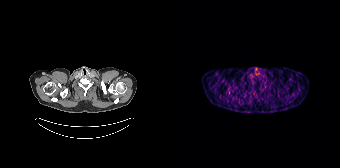
modality: PSMA PET/CT | tracer: [68Ga]Ga-PSMA-11 | view: axial | PET matrix: 168×168
No PSMA-avid tumor lesions on this slice.